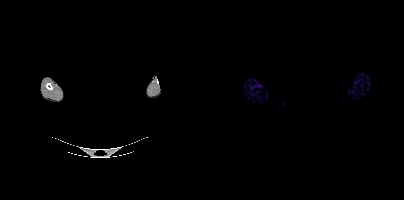
modality: PSMA PET/CT | tracer: [18F]PSMA-1007 | view: axial | PET matrix: 200×200 | de-identification: head region blacked out before release
No PSMA-avid tumor lesions on this slice.